Technique: Left: CT. Right: PSMA PET, same axial level, 68Ga tracer. acquired on Siemens Biograph 64-4R TruePoint. slice position z = -1302 mm. PET matrix 168×168, 4.1 mm in-plane voxel size.
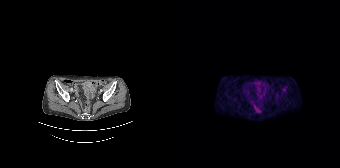
Findings: Coordinates are pixels of the whole 340×168 image, on the PET (right) panel. Small PSMA-avid focus (2 to 4 PET voxels across) near (center x, center y): (284, 88).